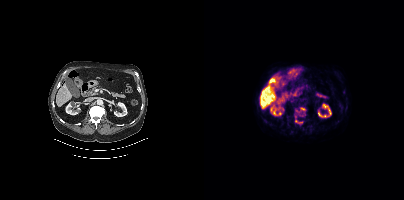
Coordinates are pixels of the whole 404×200 image, on the PET (right) panel. PSMA-avid tumor lesion bounding boxes (partial; 2 more foci not listed):
| # | x0 | y0 | x1 | y1 |
|---|---|---|---|---|
| 1 | 295 | 120 | 302 | 123 |
| 2 | 300 | 107 | 305 | 110 |
Small PSMA-avid focus (2 to 4 PET voxels across) near (center x, center y): (296, 110).
Left: CT. Right: PSMA PET, same axial level, 18F-PSMA tracer. Slice position z = -665 mm. PET matrix 200×200, 4.1 mm in-plane voxel size.